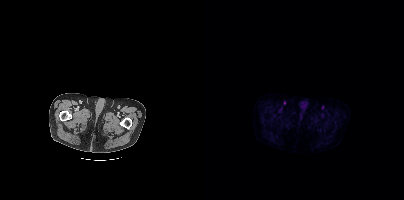
- Left: CT. Right: PSMA PET, same axial level, 18F-PSMA tracer
- acquired on Siemens Biograph mCT Flow 20
- slice position z = -1026 mm
Findings: Negative for PSMA-avid disease on this slice.